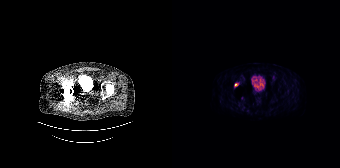
Two-panel axial: CT | PSMA PET, [18F]PSMA-1007 tracer. Acquired on Siemens Biograph 64-4R TruePoint. Slice position z = -1222 mm. Coordinates are pixels of the whole 340×168 image, on the PET (right) panel. PSMA-avid tumor lesion bounding box (x0, y0)-(x1, y1): (234, 82)-(238, 86).